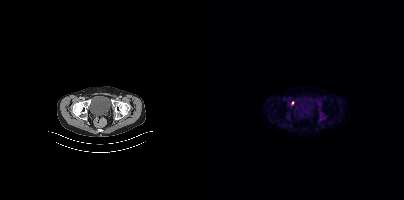
{"modality":"PSMA PET/CT","view":"axial","tracer":"[18F]PSMA-1007","image_size":[404,200],"boxes_on":"pet_panel","coord_format":"x0,y0,x1,y1","lesion_bboxes":[],"small_foci_centers":[[292,102]]}